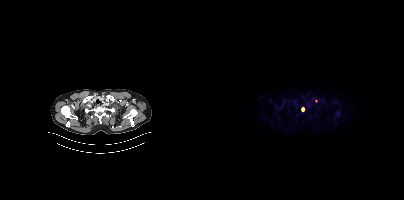
Coordinates are pixels of the whole 404×200 image, on the PET (right) panel. (showing 1 of 2 foci) Small PSMA-avid focus (2 to 4 PET voxels across) near (center x, center y): (303, 109).
modality: PSMA PET/CT | tracer: 18F-PSMA | view: axial